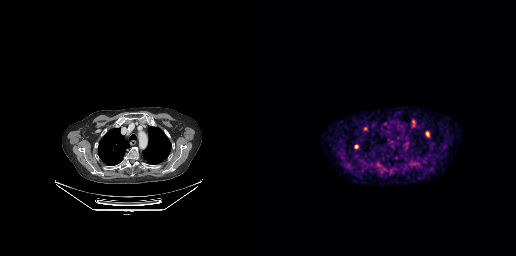
Coordinates are pixels of the whole 516×256 image, on the PET (right) panel. (showing 4 of 6 foci) PSMA-avid tumor lesion bounding boxes (x0,y0,x1,y1): [425,131,429,137], [412,119,415,124]. Small PSMA-avid foci (2 to 4 PET voxels across) near (center x, center y): (356, 146), (365, 128).